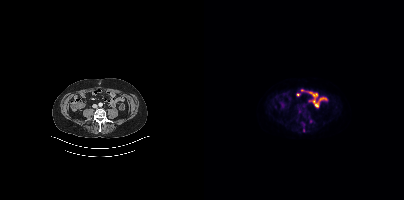
Coordinates are pixels of the whole 404×200 image, on the PET (right) panel. (showing 2 of 3 foci) Small PSMA-avid foci (2 to 4 PET voxels across) near (center x, center y): (311, 120); (303, 130).